Paired axial CT (left) and PSMA PET (right), 68Ga-PSMA tracer. Slice position z = -1562 mm.
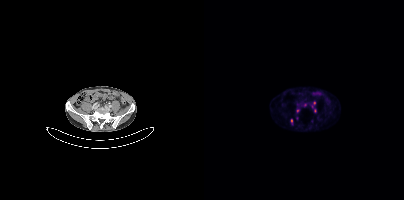
Coordinates are pixels of the whole 404×200 image, on the PET (right) panel. (showing 3 of 6 foci) Small PSMA-avid foci (2 to 4 PET voxels across) near (center x, center y): (291, 120) (297, 110) (314, 102).